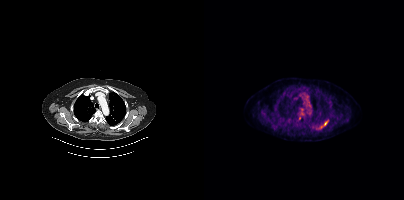
Coordinates are pixels of the whole 404×200 image, on the PET (right) panel. (showing 1 of 2 foci) Small PSMA-avid focus (2 to 4 PET voxels across) near (center x, center y): (320, 127).